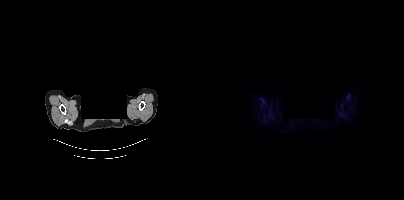
Technique: Two-panel axial: CT | PSMA PET, [18F]PSMA-1007 tracer. acquired on Siemens Biograph mCT Flow 20.
Note: Face de-identified by blanking a block of the head.
Findings: This slice has no annotated PSMA-avid lesion.